- Paired axial CT (left) and PSMA PET (right), 18F tracer
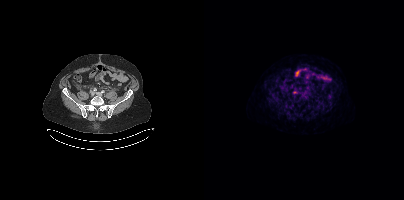
Findings: Coordinates are pixels of the whole 404×200 image, on the PET (right) panel. PSMA-avid tumor lesion bounding box (x0, y0)-(x1, y1): (303, 96)-(307, 100). Small PSMA-avid focus (2 to 4 PET voxels across) near (center x, center y): (294, 96).